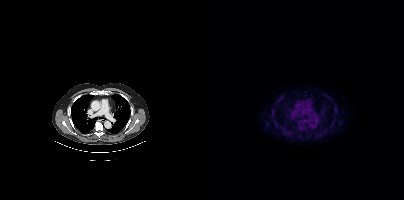
No tumor lesions annotated on this slice.